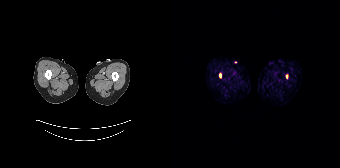
Paired axial CT (left) and PSMA PET (right), [68Ga]Ga-PSMA-11 tracer. Acquired on Siemens Biograph 64-4R TruePoint. Slice position z = -1425 mm. PET matrix 168×168, 4.1 mm in-plane voxel size. Coordinates are pixels of the whole 340×168 image, on the PET (right) panel. Small PSMA-avid foci (2 to 4 PET voxels across) near (center x, center y): (286, 76), (220, 75).